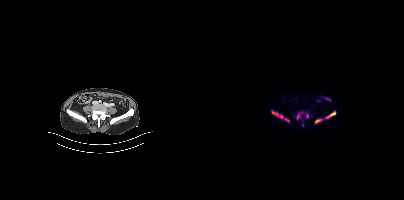
modality: PSMA PET/CT | tracer: 18F-PSMA | view: axial
Coordinates are pixels of the whole 404×200 image, on the PET (right) panel. (showing 6 of 7 foci) PSMA-avid tumor lesion bounding boxes (x0,y0,x1,y1): [272,111,283,118], [326,111,335,118], [315,119,322,123], [297,112,302,119], [285,118,289,121]. Small PSMA-avid focus (2 to 4 PET voxels across) near (center x, center y): (307, 115).